- Paired axial CT (left) and PSMA PET (right), [68Ga]Ga-PSMA-11 tracer
- acquired on GE Discovery 690
- PET matrix 256×256, 2.7 mm in-plane voxel size
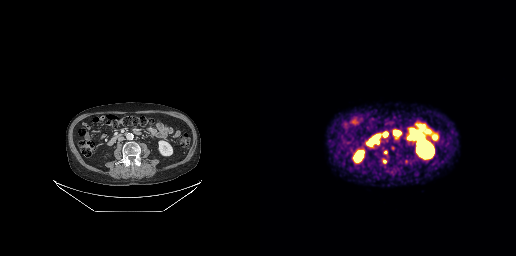
Findings: Coordinates are pixels of the whole 516×256 image, on the PET (right) panel. (showing 4 of 5 foci) PSMA-avid tumor lesion bounding boxes (x0,y0,x1,y1): [383,150,387,155]; [405,159,410,164]; [383,159,386,163]. Small PSMA-avid focus (2 to 4 PET voxels across) near (center x, center y): (377, 143).